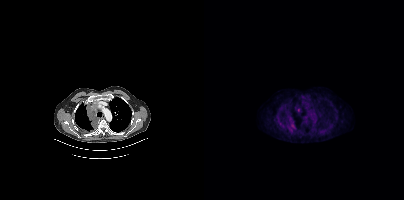
{"image_size":[404,200],"boxes_on":"pet_panel","coord_format":"x0,y0,x1,y1","lesion_bboxes":[[288,120,296,129],[297,108,300,112]],"modality":"PSMA PET/CT","view":"axial","tracer":"[18F]PSMA-1007"}